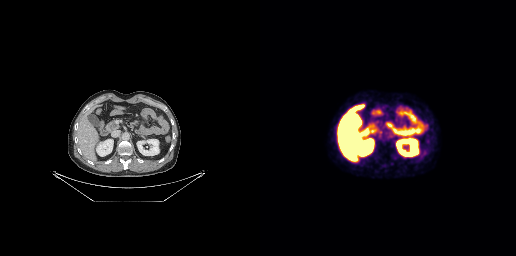
Coordinates are pixels of the whole 516×256 image, on the PET (right) panel. PSMA-avid tumor lesion bounding box (x0, y0)-(x1, y1): (388, 134)-(393, 138). Small PSMA-avid focus (2 to 4 PET voxels across) near (center x, center y): (380, 136).